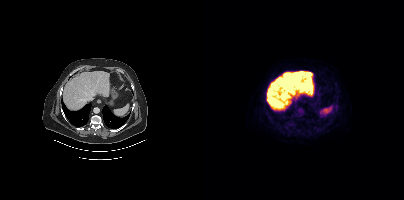
Two-panel axial: CT | PSMA PET, [18F]PSMA-1007 tracer. PET matrix 200×200, 4.1 mm in-plane voxel size. Coordinates are pixels of the whole 404×200 image, on the PET (right) panel. Small PSMA-avid focus (2 to 4 PET voxels across) near (center x, center y): (335, 107).